Technique: Two-panel axial: CT | PSMA PET, 18F tracer. PET matrix 200×200, 4.1 mm in-plane voxel size.
Note: An anonymization step blacked out a rectangle over the head in this scan.
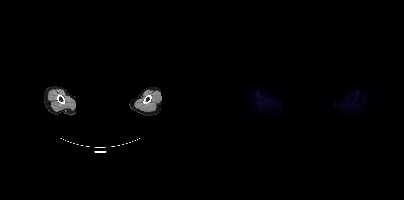
Findings: No tumor lesions annotated on this slice.